Technique: Left: CT. Right: PSMA PET, same axial level, 18F-PSMA tracer. slice 162 of 371.
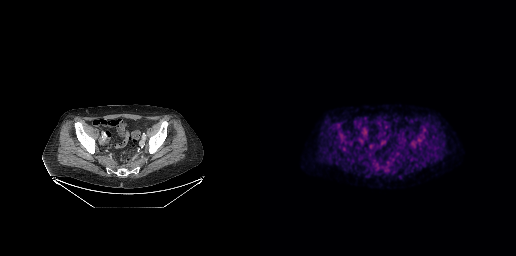
Findings: No tumor lesions annotated on this slice.